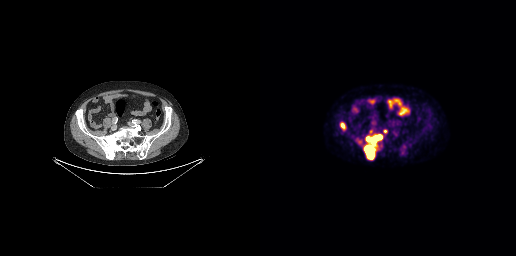
Paired axial CT (left) and PSMA PET (right), 18F-PSMA tracer. Coordinates are pixels of the whole 516×256 image, on the PET (right) panel. PSMA-avid tumor lesion bounding boxes (x0,y0,x1,y1): [363,134,382,159], [340,122,345,129], [383,131,387,132]. Small PSMA-avid focus (2 to 4 PET voxels across) near (center x, center y): (370, 131).